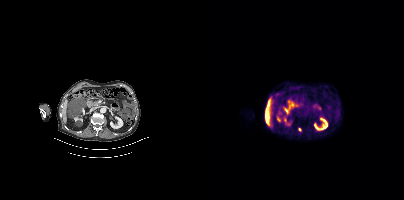
- Paired axial CT (left) and PSMA PET (right), 18F-PSMA tracer
- slice position z = -10 mm
Findings: Coordinates are pixels of the whole 404×200 image, on the PET (right) panel. Small PSMA-avid focus (2 to 4 PET voxels across) near (center x, center y): (299, 129).